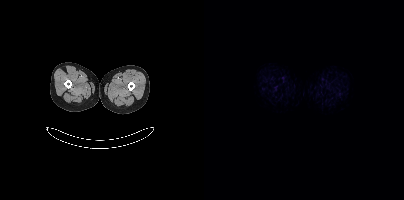
No PSMA-avid tumor lesions on this slice.